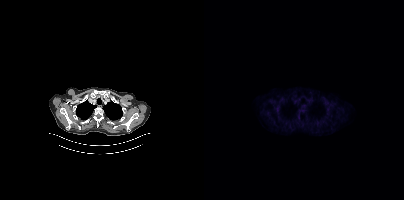
Negative for PSMA-avid disease on this slice.
modality: PSMA PET/CT | tracer: 18F | view: axial | PET matrix: 200×200